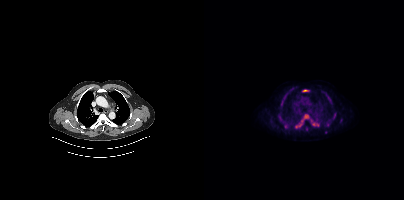
Coordinates are pixels of the whole 404×200 image, on the PET (right) panel. (showing 8 of 9 foci) PSMA-avid tumor lesion bounding boxes (x0, y0)-(x1, y1): (296, 119)-(304, 127) | (311, 120)-(317, 126) | (284, 124)-(288, 128) | (328, 98)-(331, 102) | (281, 101)-(282, 105). Small PSMA-avid foci (2 to 4 PET voxels across) near (center x, center y): (306, 116) | (333, 117) | (325, 132).